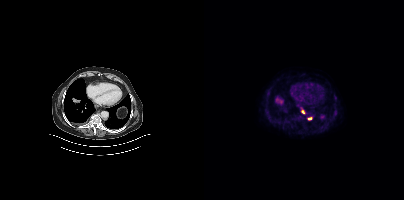
Coordinates are pixels of the whole 404×200 image, on the PET (right) panel. Small PSMA-avid foci (2 to 4 PET voxels across) near (center x, center y): (309, 118) / (303, 112). Paired axial CT (left) and PSMA PET (right), 18F-PSMA tracer. Acquired on Siemens Biograph mCT Flow 20. Slice position z = -458 mm. PET matrix 200×200, 4.1 mm in-plane voxel size.